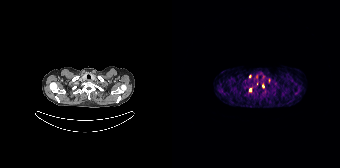
Coordinates are pixels of the whole 340×168 image, on the PET (right) panel. (showing 3 of 5 foci) Small PSMA-avid foci (2 to 4 PET voxels across) near (center x, center y): (250, 90) / (262, 86) / (269, 80).